- Two-panel axial: CT | PSMA PET, 18F tracer
- acquired on Siemens Biograph mCT Flow 20
- slice 290 of 444
- PET matrix 200×200, 4.1 mm in-plane voxel size
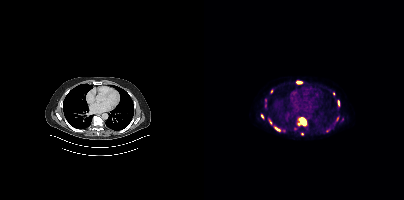
Findings: Coordinates are pixels of the whole 404×200 image, on the PET (right) panel. PSMA-avid tumor lesion bounding boxes (x0,y0,x1,y1): [297,117,306,126]; [296,81,302,83]; [338,100,339,105]. Small PSMA-avid foci (2 to 4 PET voxels across) near (center x, center y): (262, 116); (276, 128); (302, 134); (271, 91); (270, 122); (333, 93).